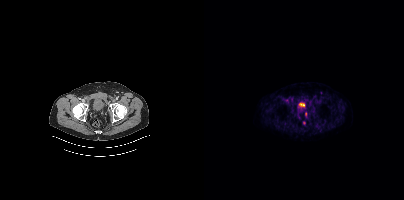
Left: CT. Right: PSMA PET, same axial level, 18F tracer. Slice 76 of 417. Coordinates are pixels of the whole 404×200 image, on the PET (right) panel. (showing 1 of 2 foci) Small PSMA-avid focus (2 to 4 PET voxels across) near (center x, center y): (304, 122).